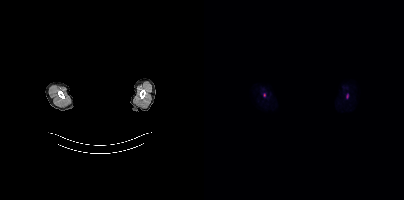
Only PSMA-avid lesion pieces thinner than 2 PET voxels on this slice (not listed).
Facial anatomy redacted by setting a rectangular region of the head to black.